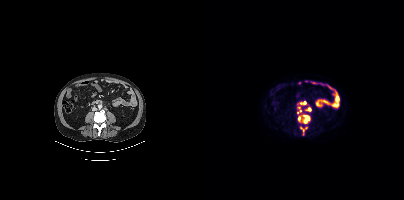
Left: CT. Right: PSMA PET, same axial level, [18F]PSMA-1007 tracer. Slice position z = -1383 mm. Coordinates are pixels of the whole 404×200 image, on the PET (right) panel. (showing 5 of 6 foci) PSMA-avid tumor lesion bounding boxes (x0,y0,x1,y1): [298,114,310,123]; [297,101,306,105]; [305,107,311,111]; [297,106,301,112]; [300,127,307,132].